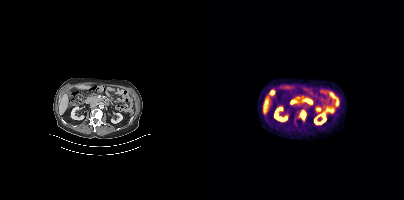
Findings: Coordinates are pixels of the whole 404×200 image, on the PET (right) panel. PSMA-avid tumor lesion bounding box (x0,y0,x1,y1): [299,110,306,120].
Technique: Two-panel axial: CT | PSMA PET, 18F tracer. PET matrix 200×200, 4.1 mm in-plane voxel size.